modality: PSMA PET/CT | tracer: 18F | view: axial
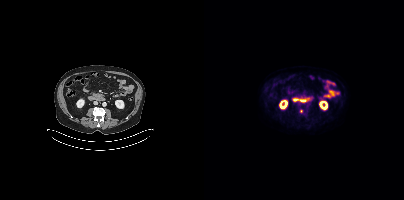
Coordinates are pixels of the whole 404×200 image, on the PET (right) panel. Small PSMA-avid focus (2 to 4 PET voxels across) near (center x, center y): (301, 111).